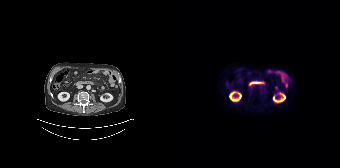
{"modality":"PSMA PET/CT","view":"axial","tracer":"18F-PSMA","image_size":[340,168],"boxes_on":"pet_panel","coord_format":"x0,y0,x1,y1","psma_avid_lesions":false}